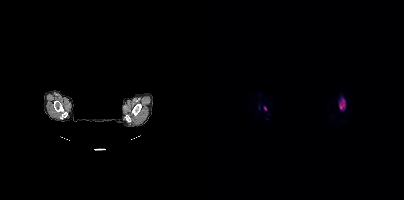
The head region is masked for de-identification. Paired axial CT (left) and PSMA PET (right), 18F tracer. Slice 360 of 387. Coordinates are pixels of the whole 404×200 image, on the PET (right) panel. PSMA-avid tumor lesion bounding boxes (x1, y1, x2, y2): x1=339 y1=97 x2=345 y2=110 / x1=264 y1=106 x2=266 y2=110.